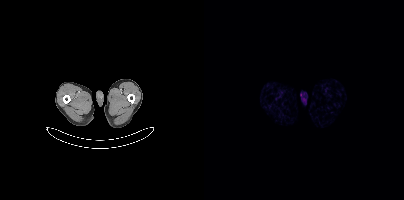
No tumor lesions annotated on this slice. Paired axial CT (left) and PSMA PET (right), 68Ga tracer. Acquired on Siemens Biograph mCT Flow 20. PET matrix 200×200, 4.1 mm in-plane voxel size.